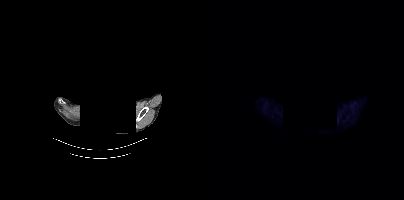
Facial anatomy redacted by setting a rectangular region of the head to black. Left: CT. Right: PSMA PET, same axial level, 18F tracer. Acquired on Siemens Biograph mCT Flow 20. No PSMA-avid tumor lesions on this slice.